Technique: Two-panel axial: CT | PSMA PET, [18F]PSMA-1007 tracer. acquired on Siemens Biograph mCT Flow 20. slice position z = -1246 mm.
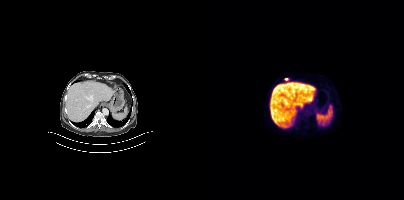
Findings: Coordinates are pixels of the whole 404×200 image, on the PET (right) panel. Small PSMA-avid focus (2 to 4 PET voxels across) near (center x, center y): (286, 79).